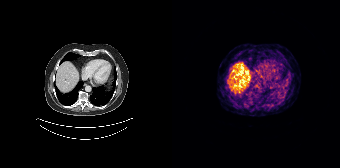
{"modality":"PSMA PET/CT","view":"axial","tracer":"[68Ga]Ga-PSMA-11","image_size":[340,168],"boxes_on":"pet_panel","coord_format":"x0,y0,x1,y1","psma_avid_lesions":false}